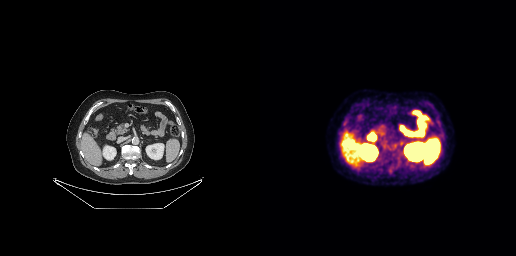
- Two-panel axial: CT | PSMA PET, [18F]PSMA-1007 tracer
- acquired on GE Discovery 690
Findings: No PSMA-avid tumor lesions on this slice.